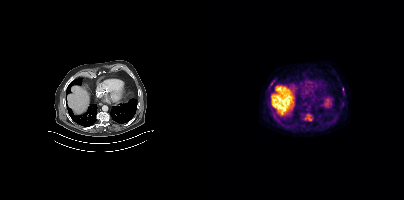
Left: CT. Right: PSMA PET, same axial level, [18F]PSMA-1007 tracer. Coordinates are pixels of the whole 404×200 image, on the PET (right) panel. (showing 2 of 3 foci) PSMA-avid tumor lesion bounding boxes (x1, y1, x2, y2): x1=304 y1=114 x2=312 y2=120; x1=270 y1=81 x2=273 y2=85.